Paired axial CT (left) and PSMA PET (right), 18F-PSMA tracer. Acquired on Siemens Biograph mCT Flow 20. PET matrix 200×200, 4.1 mm in-plane voxel size.
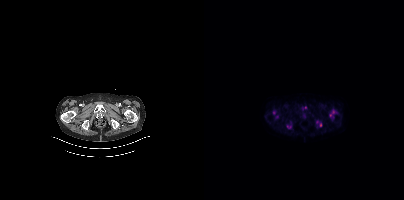
Coordinates are pixels of the whole 404×200 image, on the PET (right) panel. PSMA-avid tumor lesion bounding boxes (x0, y0)-(x1, y1): (329, 111)-(334, 118) | (316, 121)-(322, 126) | (287, 125)-(291, 128). Small PSMA-avid foci (2 to 4 PET voxels across) near (center x, center y): (305, 107) | (273, 112).